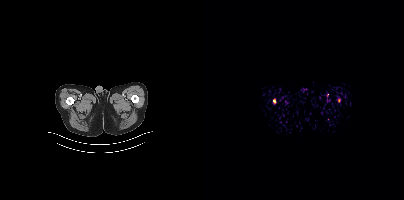
Coordinates are pixels of the whole 404×200 image, on the PET (right) panel. Small PSMA-avid foci (2 to 4 PET voxels across) near (center x, center y): (274, 101) (338, 100).
modality: PSMA PET/CT | tracer: [18F]PSMA-1007 | view: axial